Technique: Paired axial CT (left) and PSMA PET (right), 68Ga-PSMA tracer. slice 341 of 444. PET matrix 200×200, 4.1 mm in-plane voxel size.
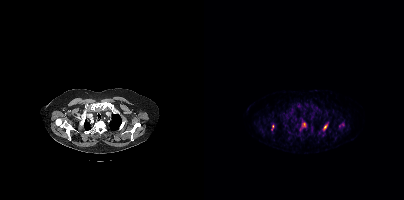
Findings: Coordinates are pixels of the whole 404×200 image, on the PET (right) panel. (showing 5 of 6 foci) PSMA-avid tumor lesion bounding boxes (x0, y0)-(x1, y1): (299, 123)-(306, 131) | (322, 122)-(328, 130). Small PSMA-avid foci (2 to 4 PET voxels across) near (center x, center y): (343, 124) | (272, 126) | (339, 125).